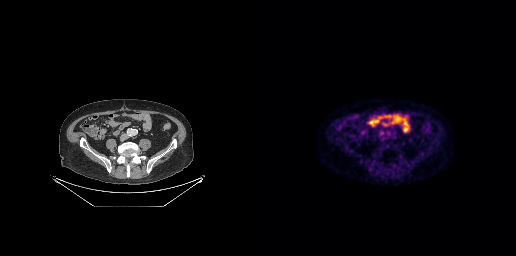
{"modality":"PSMA PET/CT","view":"axial","tracer":"[18F]PSMA-1007","image_size":[516,256],"boxes_on":"pet_panel","coord_format":"x0,y0,x1,y1","lesion_bboxes":[],"small_foci_centers":[[381,132]]}